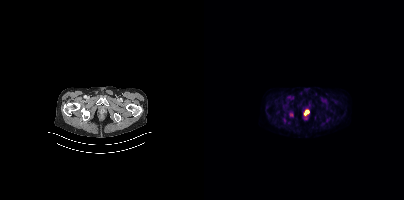
Coordinates are pixels of the whole 404×200 image, on the PET (right) panel. PSMA-avid tumor lesion bounding boxes (x1, y1, x2, y2): x1=305 y1=110 x2=308 y2=115 | x1=289 y1=113 x2=293 y2=116.
modality: PSMA PET/CT | tracer: 18F | view: axial | PET matrix: 200×200